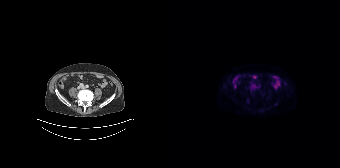
{"modality":"PSMA PET/CT","view":"axial","tracer":"[18F]PSMA-1007","image_size":[340,168],"boxes_on":"pet_panel","coord_format":"x0,y0,x1,y1","psma_avid_lesions":false}